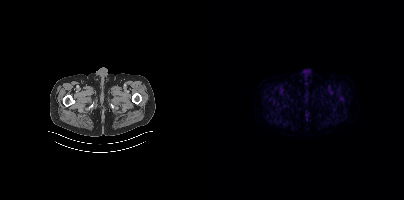
Negative for PSMA-avid disease on this slice.